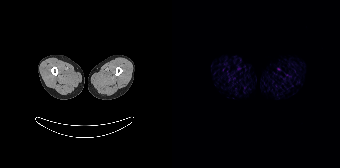
Technique: Two-panel axial: CT | PSMA PET, [68Ga]Ga-PSMA-11 tracer. acquired on Siemens Biograph 64-4R TruePoint.
Findings: This slice has no annotated PSMA-avid lesion.